- Left: CT. Right: PSMA PET, same axial level, 18F tracer
- acquired on Siemens Biograph 64-4R TruePoint
- PET matrix 168×168, 4.1 mm in-plane voxel size
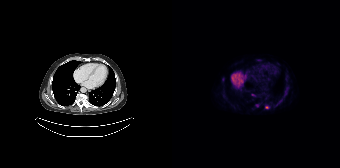
Findings: Coordinates are pixels of the whole 340×168 image, on the PET (right) panel. (showing 3 of 4 foci) Small PSMA-avid foci (2 to 4 PET voxels across) near (center x, center y): (266, 107) / (253, 94) / (285, 93).